modality: PSMA PET/CT | tracer: [18F]PSMA-1007 | view: axial
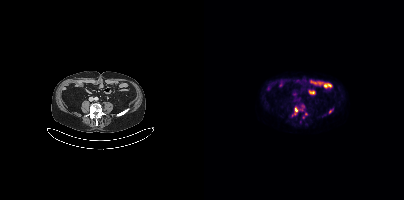
Coordinates are pixels of the whole 404×200 image, on the PET (right) panel. (showing 4 of 5 foci) PSMA-avid tumor lesion bounding box (x0, y0)-(x1, y1): (292, 112)-(296, 116). Small PSMA-avid foci (2 to 4 PET voxels across) near (center x, center y): (330, 111); (296, 109); (306, 113).